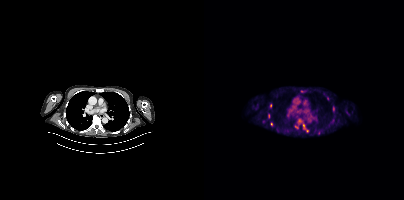
{"modality":"PSMA PET/CT","view":"axial","tracer":"18F","image_size":[404,200],"boxes_on":"pet_panel","coord_format":"x0,y0,x1,y1","partial":true,"lesion_bboxes":[],"small_foci_centers":[[333,108],[271,124],[303,125]]}